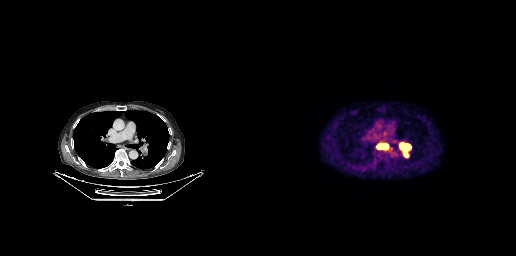
Coordinates are pixels of the whole 516×256 image, on the PET (right) panel. PSMA-avid tumor lesion bounding boxes (x0, y0)-(x1, y1): (399, 142)-(411, 157); (376, 143)-(389, 150).